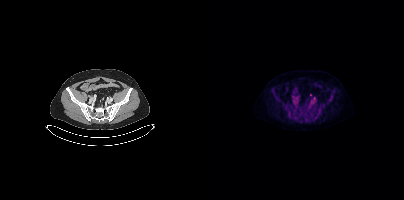
Coordinates are pixels of the whole 404×200 image, on the PET (right) panel. (showing 1 of 2 foci) Small PSMA-avid focus (2 to 4 PET voxels across) near (center x, center y): (310, 94).